Paired axial CT (left) and PSMA PET (right), 18F-PSMA tracer. Acquired on GE Discovery 690. Slice position z = -877 mm.
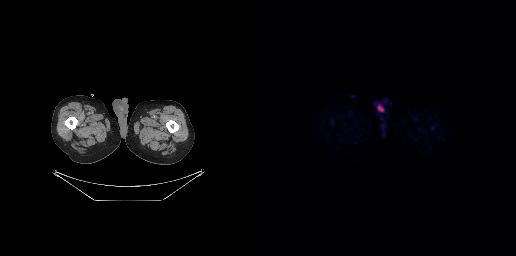
Negative for PSMA-avid disease on this slice.